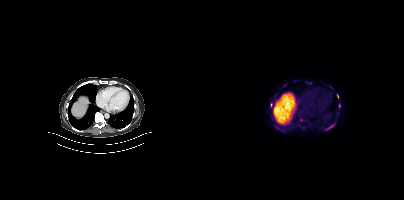
{"modality":"PSMA PET/CT","view":"axial","tracer":"18F-PSMA","image_size":[404,200],"boxes_on":"pet_panel","coord_format":"x0,y0,x1,y1","partial":true,"lesion_bboxes":[[325,124,334,130],[275,126,279,129],[337,94,339,98]],"small_foci_centers":[[271,104],[339,105]]}